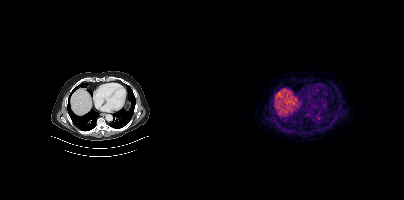
Coordinates are pixels of the whole 404×200 image, on the PET (right) panel. Small PSMA-avid focus (2 to 4 PET voxels across) near (center x, center y): (319, 129).